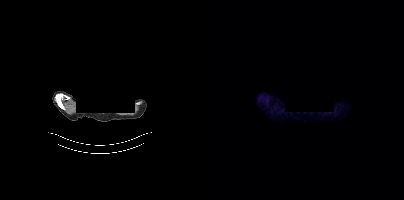
- Paired axial CT (left) and PSMA PET (right), [18F]PSMA-1007 tracer
- acquired on Siemens Biograph mCT Flow 20
- facial anatomy redacted by setting a rectangular region of the head to black
Findings: No PSMA-avid tumor lesions on this slice.